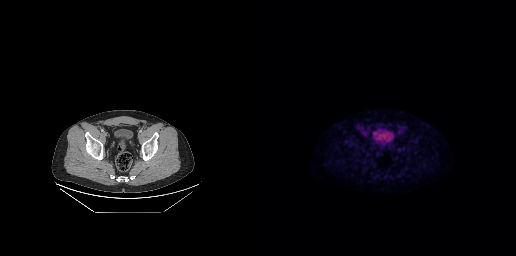
Technique: Paired axial CT (left) and PSMA PET (right), 18F-PSMA tracer. PET matrix 256×256, 2.7 mm in-plane voxel size.
Findings: Coordinates are pixels of the whole 516×256 image, on the PET (right) panel. (showing 1 of 2 foci) Small PSMA-avid focus (2 to 4 PET voxels across) near (center x, center y): (368, 127).